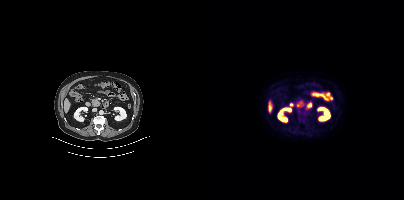
modality: PSMA PET/CT | tracer: 18F | view: axial
Negative for PSMA-avid disease on this slice.